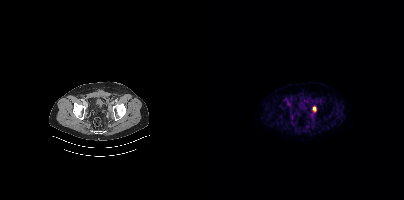
Left: CT. Right: PSMA PET, same axial level, [18F]PSMA-1007 tracer. Acquired on Siemens Biograph mCT Flow 20. Slice position z = -866 mm. Coordinates are pixels of the whole 404×200 image, on the PET (right) panel. PSMA-avid tumor lesion bounding box (x0, y0)-(x1, y1): (312, 106)-(316, 112).